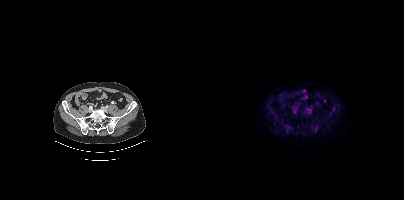
{"modality":"PSMA PET/CT","view":"axial","tracer":"18F-PSMA","image_size":[404,200],"boxes_on":"pet_panel","coord_format":"x0,y0,x1,y1","psma_avid_lesions":false}